Left: CT. Right: PSMA PET, same axial level, [18F]PSMA-1007 tracer.
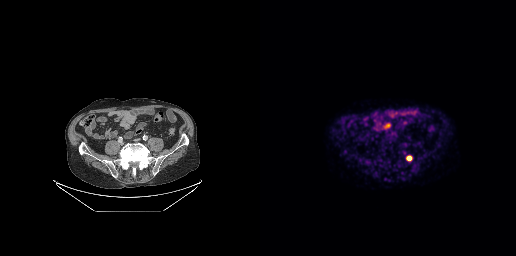
Coordinates are pixels of the whole 516×256 image, on the PET (right) panel. PSMA-avid tumor lesion bounding box (x1, y1, x2, y2): x1=407 y1=156 x2=411 y2=159.